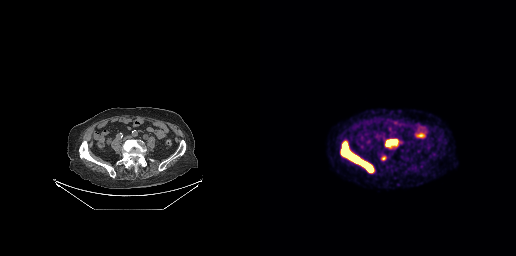
modality: PSMA PET/CT | tracer: [18F]PSMA-1007 | view: axial | PET matrix: 256×256
Coordinates are pixels of the whole 516×256 image, on the PET (right) panel. PSMA-avid tumor lesion bounding boxes (x0,y0,x1,y1): [341,141,374,172]; [385,139,398,148]; [381,156,385,160].